modality: PSMA PET/CT | tracer: [18F]PSMA-1007 | view: axial | PET matrix: 200×200
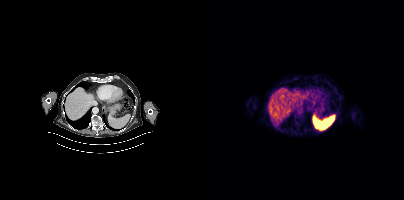
No tumor lesions annotated on this slice.